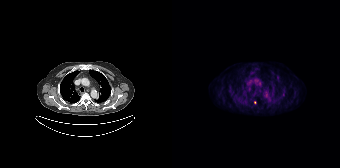
modality: PSMA PET/CT | tracer: 18F-PSMA | view: axial
Coordinates are pixels of the whole 340×168 image, on the PET (right) panel. (showing 1 of 2 foci) Small PSMA-avid focus (2 to 4 PET voxels across) near (center x, center y): (255, 102).